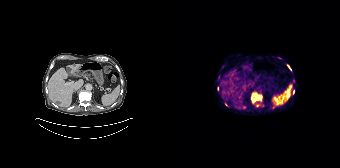
Findings: Coordinates are pixels of the whole 340×168 image, on the PET (right) panel. (showing 7 of 10 foci) PSMA-avid tumor lesion bounding box (x1, y1, x2, y2): x1=287 y1=65 x2=291 y2=70. Small PSMA-avid foci (2 to 4 PET voxels across) near (center x, center y): (238, 107) / (293, 91) / (255, 99) / (226, 104) / (252, 95) / (255, 95).
- Left: CT. Right: PSMA PET, same axial level, 68Ga tracer
- PET matrix 168×168, 4.1 mm in-plane voxel size